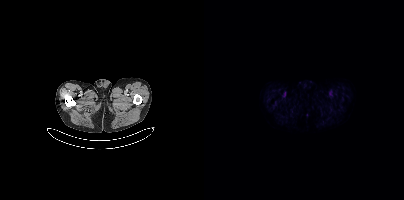
{"modality":"PSMA PET/CT","view":"axial","tracer":"18F-PSMA","image_size":[404,200],"boxes_on":"pet_panel","coord_format":"x0,y0,x1,y1","psma_avid_lesions":false}